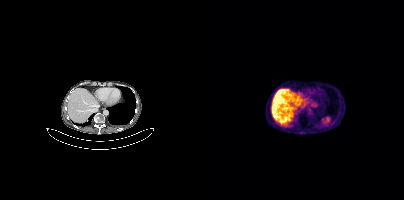
Technique: Two-panel axial: CT | PSMA PET, 68Ga-PSMA tracer.
Findings: Negative for PSMA-avid disease on this slice.